Left: CT. Right: PSMA PET, same axial level, 18F tracer. Acquired on Siemens Biograph mCT Flow 20. Slice position z = -876 mm.
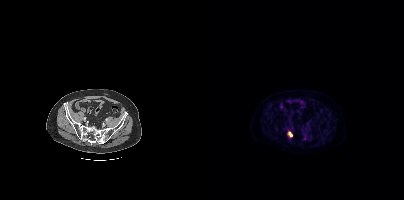
Coordinates are pixels of the whole 404×200 image, on the PET (right) panel. PSMA-avid tumor lesion bounding box (x0, y0)-(x1, y1): (289, 132)-(292, 136).